modality: PSMA PET/CT | tracer: [18F]PSMA-1007 | view: axial | PET matrix: 200×200
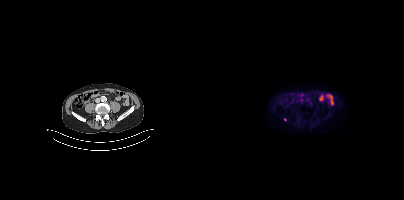
Coordinates are pixels of the whole 404×200 image, on the PET (right) panel. Small PSMA-avid focus (2 to 4 PET voxels across) near (center x, center y): (284, 119).